modality: PSMA PET/CT | tracer: 18F | view: axial
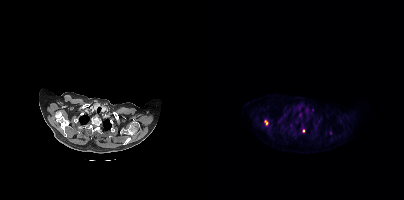
Coordinates are pixels of the whole 404×200 image, on the PET (right) panel. PSMA-avid tumor lesion bounding box (x0,y0,x1,y1): [264,120,267,124]. Small PSMA-avid focus (2 to 4 PET voxels across) near (center x, center y): (303, 131).